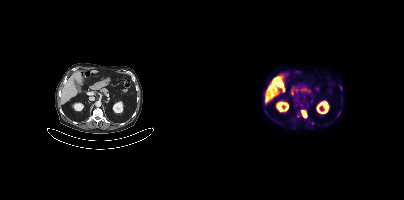
{"modality":"PSMA PET/CT","view":"axial","tracer":"[18F]PSMA-1007","image_size":[404,200],"boxes_on":"pet_panel","coord_format":"x0,y0,x1,y1","partial":true,"lesion_bboxes":[[301,110,307,117]],"small_foci_centers":[[312,123]]}